- Two-panel axial: CT | PSMA PET, 18F tracer
- acquired on Siemens Biograph mCT Flow 20
- slice 272 of 377
- PET matrix 200×200, 4.1 mm in-plane voxel size
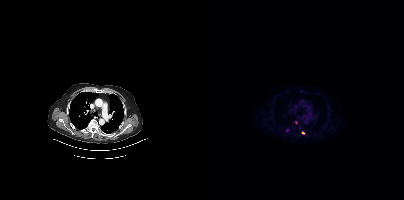
Findings: Coordinates are pixels of the whole 404×200 image, on the PET (right) panel. Small PSMA-avid foci (2 to 4 PET voxels across) near (center x, center y): (303, 133) / (295, 122).